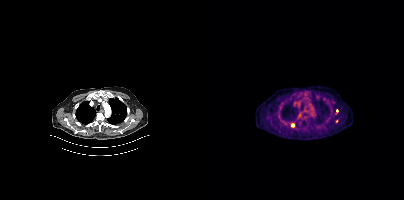
Coordinates are pixels of the whole 404×200 image, on the PET (right) panel. Small PSMA-avid foci (2 to 4 PET voxels across) near (center x, center y): (293, 125); (336, 121); (335, 113); (336, 110).
modality: PSMA PET/CT | tracer: [18F]PSMA-1007 | view: axial